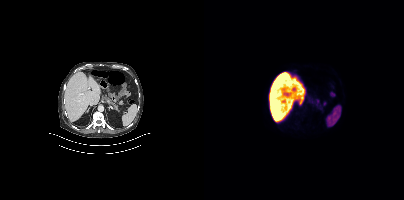
modality: PSMA PET/CT | tracer: 18F-PSMA | view: axial
This slice has no annotated PSMA-avid lesion.